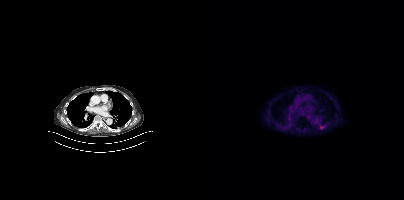
Technique: Left: CT. Right: PSMA PET, same axial level, 18F tracer.
Findings: Coordinates are pixels of the whole 404×200 image, on the PET (right) panel. Small PSMA-avid focus (2 to 4 PET voxels across) near (center x, center y): (321, 127).